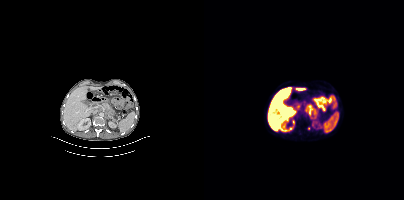
Technique: Two-panel axial: CT | PSMA PET, 18F-PSMA tracer. PET matrix 200×200, 4.1 mm in-plane voxel size.
Findings: Coordinates are pixels of the whole 404×200 image, on the PET (right) panel. PSMA-avid tumor lesion bounding box (x1, y1, x2, y2): x1=306 y1=105 x2=316 y2=118. Small PSMA-avid focus (2 to 4 PET voxels across) near (center x, center y): (309, 128).